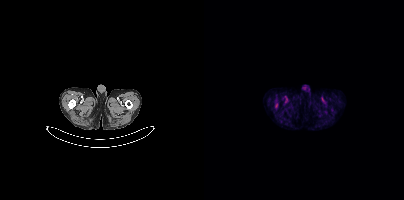
Technique: Paired axial CT (left) and PSMA PET (right), 18F tracer. acquired on Siemens Biograph mCT Flow 20. slice 25 of 401. PET matrix 200×200, 4.1 mm in-plane voxel size.
Findings: Only PSMA-avid lesion pieces thinner than 2 PET voxels on this slice (not listed).